- Left: CT. Right: PSMA PET, same axial level, [18F]PSMA-1007 tracer
- acquired on Siemens Biograph mCT Flow 20
- PET matrix 200×200, 4.1 mm in-plane voxel size
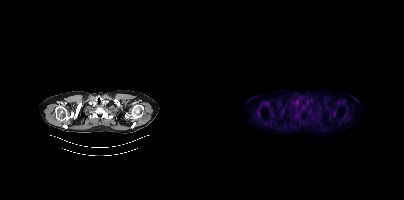
Findings: No tumor lesions annotated on this slice.